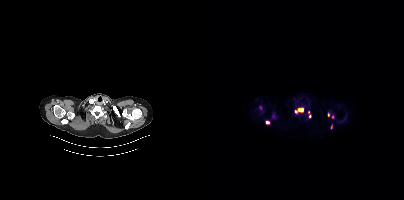
Technique: Paired axial CT (left) and PSMA PET (right), 18F-PSMA tracer.
Findings: Coordinates are pixels of the whole 404×200 image, on the PET (right) panel. (showing 7 of 8 foci) PSMA-avid tumor lesion bounding box (x1, y1, x2, y2): x1=295 y1=108 x2=303 y2=113. Small PSMA-avid foci (2 to 4 PET voxels across) near (center x, center y): (267, 122) / (328, 114) / (310, 116) / (332, 117) / (308, 112) / (260, 107).